Left: CT. Right: PSMA PET, same axial level, 18F tracer.
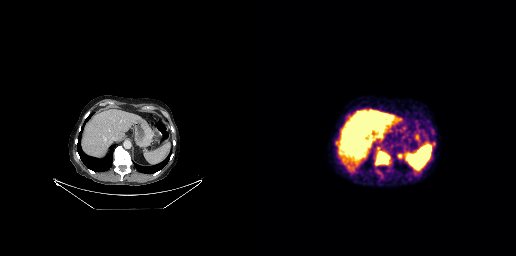
Coordinates are pixels of the whole 516×256 image, on the PET (right) panel. PSMA-avid tumor lesion bounding boxes:
| # | x0 | y0 | x1 | y1 |
|---|---|---|---|---|
| 1 | 375 | 153 | 390 | 165 |
| 2 | 431 | 128 | 434 | 134 |